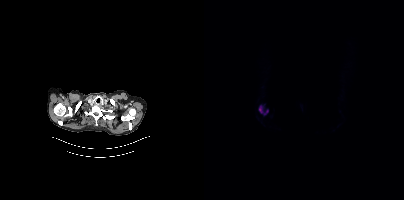
Coordinates are pixels of the whole 404×200 image, on the PET (right) panel. PSMA-avid tumor lesion bounding box (x1, y1, x2, y2): x1=258 y1=105 x2=268 y2=115.